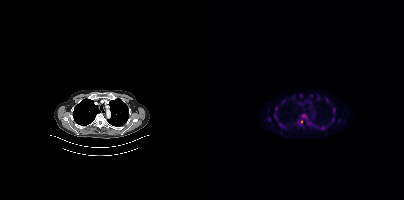
Coordinates are pixels of the whole 404×200 image, on the PET (right) panel. PSMA-avid tumor lesion bounding boxes (partial; 2 more foci not listed):
| # | x0 | y0 | x1 | y1 |
|---|---|---|---|---|
| 1 | 333 | 108 | 335 | 112 |
Small PSMA-avid foci (2 to 4 PET voxels across) near (center x, center y): (276, 108); (275, 116); (269, 119); (282, 101); (332, 118).
Left: CT. Right: PSMA PET, same axial level, [18F]PSMA-1007 tracer. Acquired on Siemens Biograph mCT Flow 20. PET matrix 200×200, 4.1 mm in-plane voxel size.